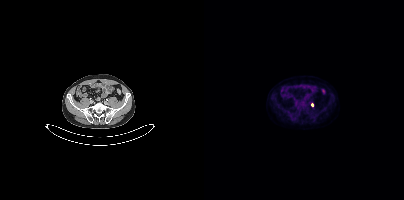
modality: PSMA PET/CT | tracer: [18F]PSMA-1007 | view: axial
Coordinates are pixels of the whole 404×200 image, on the PET (right) panel. Small PSMA-avid focus (2 to 4 PET voxels across) near (center x, center y): (312, 104).